Two-panel axial: CT | PSMA PET, [18F]PSMA-1007 tracer.
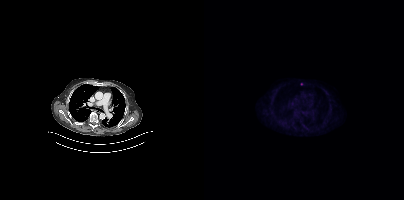
Coordinates are pixels of the whole 404×200 image, on the PET (right) panel. Small PSMA-avid focus (2 to 4 PET voxels across) near (center x, center y): (301, 83).